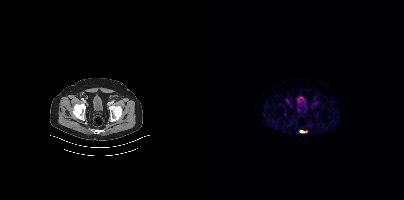
Coordinates are pixels of the whole 404×200 image, on the PET (right) panel. PSMA-avid tumor lesion bounding boxes:
| # | x0 | y0 | x1 | y1 |
|---|---|---|---|---|
| 1 | 300 | 131 | 304 | 132 |
Two-panel axial: CT | PSMA PET, [18F]PSMA-1007 tracer. Slice position z = -776 mm. PET matrix 200×200, 4.1 mm in-plane voxel size.